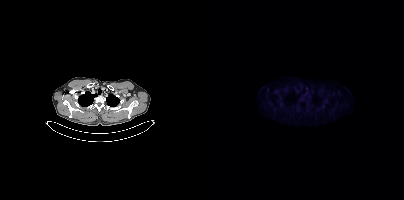
No PSMA-avid tumor lesions on this slice.